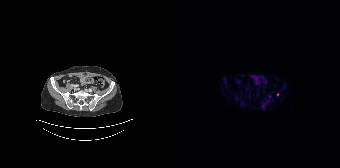
Paired axial CT (left) and PSMA PET (right), 18F tracer. Acquired on Siemens Biograph 64-4R TruePoint. Slice 75 of 195. Coordinates are pixels of the whole 340×168 image, on the PET (right) panel. Small PSMA-avid focus (2 to 4 PET voxels across) near (center x, center y): (277, 94).